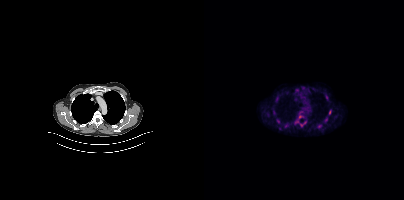
Two-panel axial: CT | PSMA PET, 18F-PSMA tracer. Coordinates are pixels of the whole 404×200 image, on the PET (right) panel. PSMA-avid tumor lesion bounding boxes (x0,y0,x1,y1): [317,124,321,128], [328,109,331,115], [324,117,327,122]. Small PSMA-avid foci (2 to 4 PET voxels across) near (center x, center y): (278, 120), (327, 98), (273, 112).